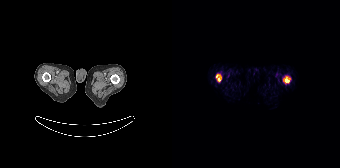
Coordinates are pixels of the whole 340×168 image, on the PET (right) panel. PSMA-avid tumor lesion bounding boxes (x0,y0,x1,y1): [283,76,290,83]; [216,74,221,81]. Two-panel axial: CT | PSMA PET, [18F]PSMA-1007 tracer. Acquired on Siemens Biograph 64-4R TruePoint. Slice position z = -1710 mm.